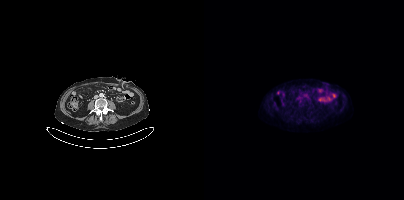
Left: CT. Right: PSMA PET, same axial level, [18F]PSMA-1007 tracer. Acquired on Siemens Biograph mCT Flow 20. Slice position z = -1514 mm. No PSMA-avid tumor lesions on this slice.